Technique: Left: CT. Right: PSMA PET, same axial level, 18F tracer.
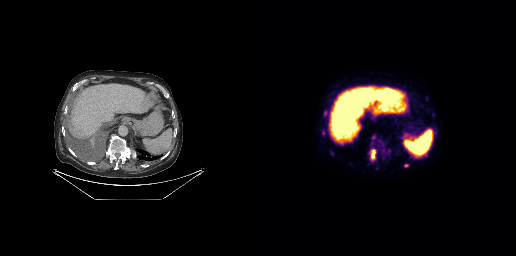
Findings: Coordinates are pixels of the whole 516×256 image, on the PET (right) panel. PSMA-avid tumor lesion bounding boxes (x0,y0,x1,y1): [370,149,376,160], [324,110,327,116], [322,130,325,135], [404,164,408,167]. Small PSMA-avid focus (2 to 4 PET voxels across) near (center x, center y): (373, 137).